- Left: CT. Right: PSMA PET, same axial level, [68Ga]Ga-PSMA-11 tracer
- acquired on Siemens Biograph 64-4R TruePoint
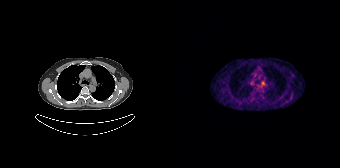
Findings: Coordinates are pixels of the whole 340×168 image, on the PET (right) panel. Small PSMA-avid focus (2 to 4 PET voxels across) near (center x, center y): (263, 83).